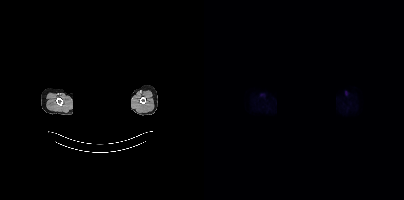
Negative for PSMA-avid disease on this slice. De-identified by setting a box covering the face to black before release. Two-panel axial: CT | PSMA PET, [18F]PSMA-1007 tracer. Acquired on Siemens Biograph mCT Flow 20. Slice 390 of 436.